Left: CT. Right: PSMA PET, same axial level, 18F-PSMA tracer. Slice position z = -1271 mm. PET matrix 200×200, 4.1 mm in-plane voxel size.
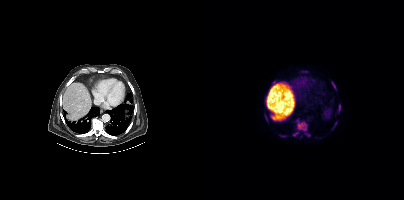
Coordinates are pixels of the whole 404×200 image, on the PET (right) panel. (showing 4 of 8 foci) PSMA-avid tumor lesion bounding boxes (x0,y0,x1,y1): [296,119,310,136], [293,132,298,136], [332,82,335,88], [265,116,268,122].